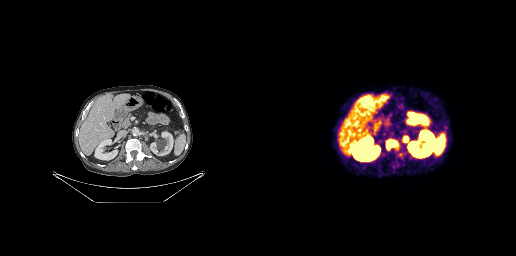
Coordinates are pixels of the whole 516×256 image, on the PET (right) panel. PSMA-avid tumor lesion bounding boxes (x1, y1, x2, y2): x1=387 y1=140 x2=397 y2=148 | x1=404 y1=137 x2=407 y2=141. Small PSMA-avid focus (2 to 4 PET voxels across) near (center x, center y): (400, 154). Paired axial CT (left) and PSMA PET (right), 68Ga-PSMA tracer. Acquired on GE Discovery 690. PET matrix 256×256, 2.7 mm in-plane voxel size.